modality: PSMA PET/CT | tracer: [18F]PSMA-1007 | view: axial | redaction: head region blacked out before release
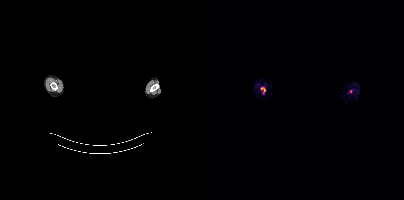
Negative for PSMA-avid disease on this slice.